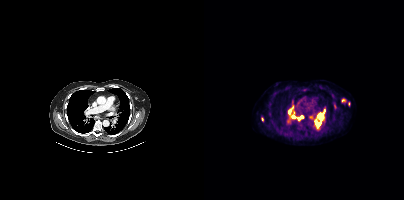
Coordinates are pixels of the whole 404×200 image, on the PET (right) panel. (showing 10 of 11 foci) PSMA-avid tumor lesion bounding boxes (x1, y1, x2, y2): x1=315 y1=109 x2=325 y2=128 | x1=288 y1=110 x2=295 y2=118 | x1=291 y1=101 x2=293 y2=109 | x1=309 y1=116 x2=313 y2=119. Small PSMA-avid foci (2 to 4 PET voxels across) near (center x, center y): (343, 100) | (335, 106) | (302, 117) | (298, 119) | (348, 103) | (262, 119).